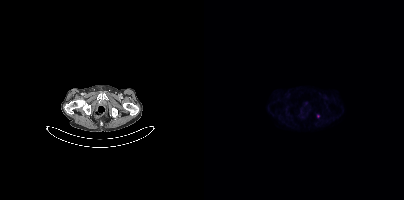
{"modality":"PSMA PET/CT","view":"axial","tracer":"[18F]PSMA-1007","image_size":[404,200],"boxes_on":"pet_panel","coord_format":"x0,y0,x1,y1","lesion_bboxes":[],"small_foci_centers":[[318,116]]}